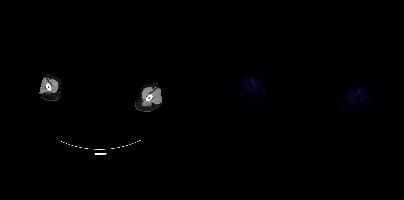
No tumor lesions annotated on this slice. The face region was removed for patient privacy by blanking a rectangle over the head. Two-panel axial: CT | PSMA PET, [18F]PSMA-1007 tracer.